Two-panel axial: CT | PSMA PET, [18F]PSMA-1007 tracer. Acquired on GE Discovery 690. PET matrix 256×256, 2.7 mm in-plane voxel size.
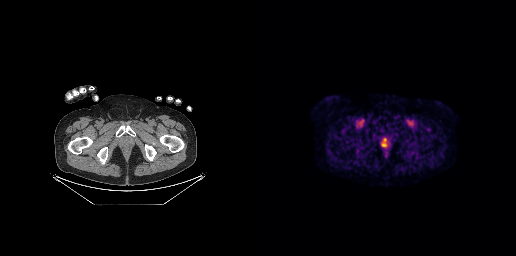
Coordinates are pixels of the whole 516×256 image, on the PET (right) panel. PSMA-avid tumor lesion bounding boxes:
| # | x0 | y0 | x1 | y1 |
|---|---|---|---|---|
| 1 | 382 | 142 | 387 | 147 |